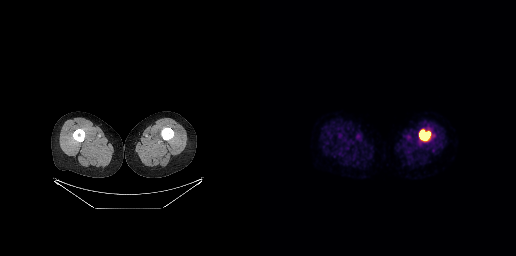
Coordinates are pixels of the whole 516×256 image, on the PET (right) panel. PSMA-avid tumor lesion bounding box (x1, y1, x2, y2): x1=419 y1=130 x2=430 y2=140.